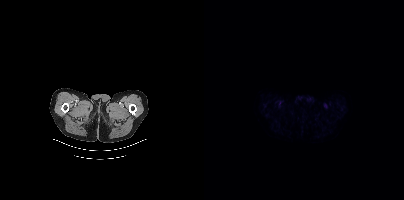
Findings: Negative for PSMA-avid disease on this slice.
- Two-panel axial: CT | PSMA PET, 18F tracer
- acquired on Siemens Biograph mCT Flow 20
- PET matrix 200×200, 4.1 mm in-plane voxel size